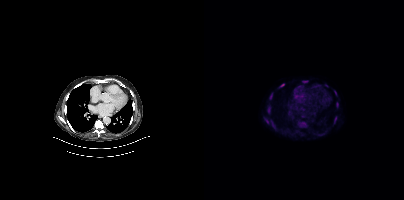
Coordinates are pixels of the whole 404×200 image, on the PET (right) panel. (showing 9 of 10 foci) PSMA-avid tumor lesion bounding boxes (x1, y1, x2, y2): x1=267 y1=106 x2=270 y2=113 / x1=269 y1=93 x2=272 y2=99 / x1=300 y1=123 x2=304 y2=126 / x1=279 y1=84 x2=284 y2=87 / x1=302 y1=81 x2=307 y2=82 / x1=265 y1=119 x2=268 y2=123 / x1=271 y1=121 x2=273 y2=125. Small PSMA-avid foci (2 to 4 PET voxels across) near (center x, center y): (337, 103) / (335, 92).
modality: PSMA PET/CT | tracer: 18F | view: axial | PET matrix: 200×200